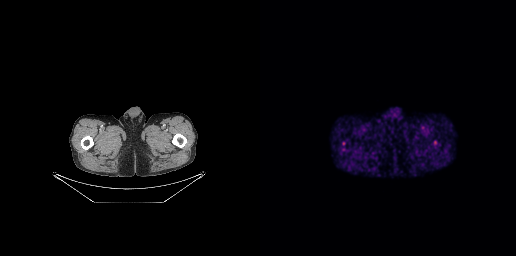
No tumor lesions annotated on this slice.